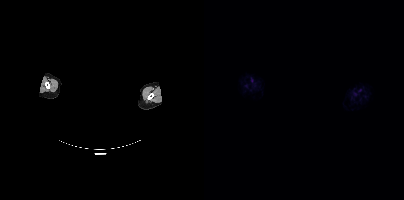
Technique: Left: CT. Right: PSMA PET, same axial level, 18F-PSMA tracer. PET matrix 200×200, 4.1 mm in-plane voxel size.
Note: De-identified by setting a box covering the face to black before release.
Findings: Negative for PSMA-avid disease on this slice.